Technique: Paired axial CT (left) and PSMA PET (right), 18F tracer. acquired on Siemens Biograph mCT Flow 20. slice position z = -968 mm. PET matrix 200×200, 4.1 mm in-plane voxel size.
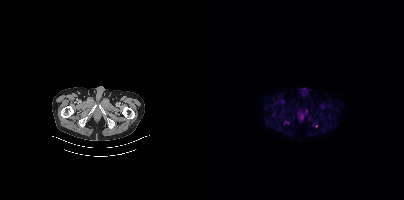
Findings: Coordinates are pixels of the whole 404×200 image, on the PET (right) panel. Small PSMA-avid foci (2 to 4 PET voxels across) near (center x, center y): (316, 126); (306, 111).